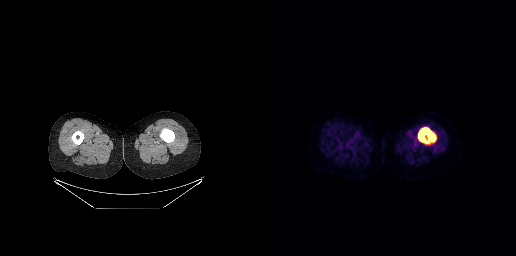
Coordinates are pixels of the whole 516×256 image, on the PET (right) panel. PSMA-avid tumor lesion bounding box (x0, y0)-(x1, y1): (418, 127)-(435, 143). Paired axial CT (left) and PSMA PET (right), [18F]PSMA-1007 tracer. Acquired on GE Discovery 690. Slice 95 of 371. PET matrix 256×256, 2.7 mm in-plane voxel size.